Two-panel axial: CT | PSMA PET, 18F tracer. Slice 15 of 263. PET matrix 256×256, 2.7 mm in-plane voxel size.
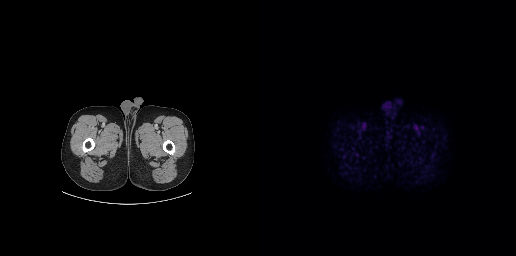
Negative for PSMA-avid disease on this slice.